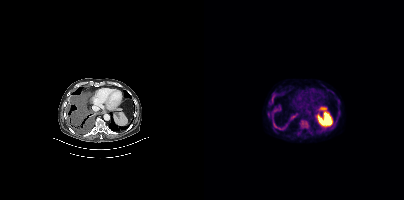
Findings: Coordinates are pixels of the whole 404×200 image, on the PET (right) panel. PSMA-avid tumor lesion bounding boxes (x1, y1, x2, y2): x1=299 y1=119 x2=308 y2=128 | x1=274 y1=124 x2=282 y2=129 | x1=267 y1=112 x2=269 y2=117 | x1=272 y1=95 x2=274 y2=102. Small PSMA-avid focus (2 to 4 PET voxels across) near (center x, center y): (293, 116).
- Left: CT. Right: PSMA PET, same axial level, 18F tracer
- PET matrix 200×200, 4.1 mm in-plane voxel size